Two-panel axial: CT | PSMA PET, 18F tracer. Slice 216 of 299. PET matrix 256×256, 2.7 mm in-plane voxel size.
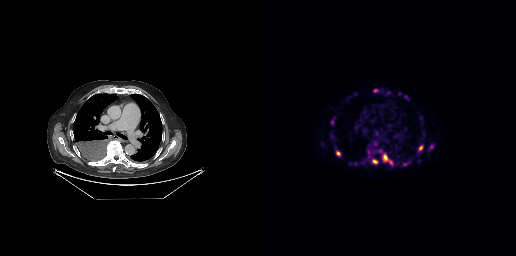
Coordinates are pixels of the whole 516×256 image, on the PET (right) panel. PSMA-avid tumor lesion bounding boxes (partial; 2 more foci not listed):
| # | x0 | y0 | x1 | y1 |
|---|---|---|---|---|
| 1 | 382 | 153 | 392 | 164 |
| 2 | 335 | 149 | 341 | 156 |
| 3 | 372 | 159 | 378 | 164 |
| 4 | 419 | 145 | 422 | 150 |
Small PSMA-avid foci (2 to 4 PET voxels across) near (center x, center y): (355, 163); (350, 163); (375, 90); (406, 97); (431, 146).